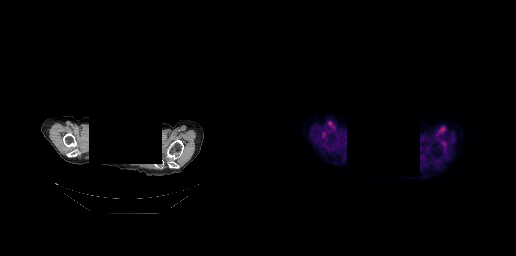
Left: CT. Right: PSMA PET, same axial level, 18F tracer. Any black rectangle over the head is a privacy mask, not anatomy. This slice has no annotated PSMA-avid lesion.